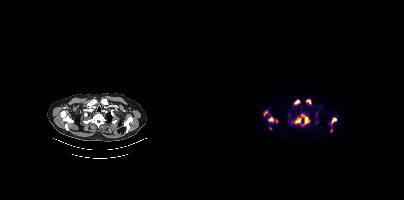
Findings: Coordinates are pixels of the whole 404×200 image, on the PET (right) panel. (showing 8 of 11 foci) PSMA-avid tumor lesion bounding boxes (x0,y0,x1,y1): [301,114,309,124], [295,117,301,123], [331,118,336,123], [269,117,273,121], [295,100,299,103]. Small PSMA-avid foci (2 to 4 PET voxels across) near (center x, center y): (308, 101), (270, 128), (265, 113).
- Paired axial CT (left) and PSMA PET (right), 18F tracer